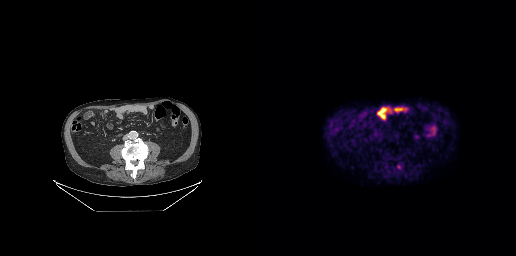
Only PSMA-avid lesion pieces thinner than 2 PET voxels on this slice (not listed).